Technique: Paired axial CT (left) and PSMA PET (right), 68Ga tracer. acquired on Siemens Biograph mCT Flow 20. PET matrix 200×200, 4.1 mm in-plane voxel size.
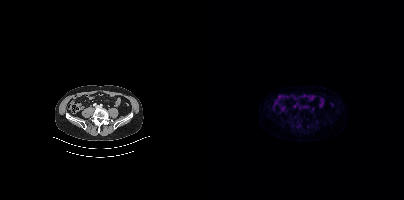
Findings: This slice has no annotated PSMA-avid lesion.